A rectangular block over the head has been blanked out for de-identification.
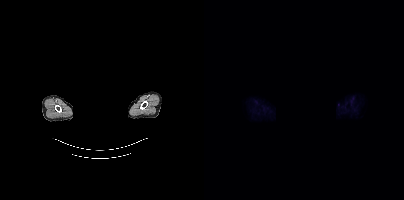
This slice has no annotated PSMA-avid lesion.